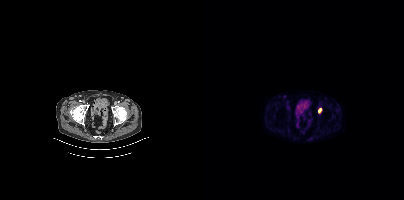
Left: CT. Right: PSMA PET, same axial level, 18F tracer. Coordinates are pixels of the whole 404×200 image, on the PET (right) panel. Small PSMA-avid foci (2 to 4 PET voxels across) near (center x, center y): (319, 110) | (284, 96).